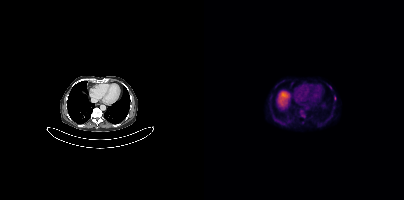
Technique: Paired axial CT (left) and PSMA PET (right), 18F-PSMA tracer. slice position z = -458 mm.
Findings: Coordinates are pixels of the whole 404×200 image, on the PET (right) panel. PSMA-avid tumor lesion bounding box (x0,y0,x1,y1): [274,119,280,123].